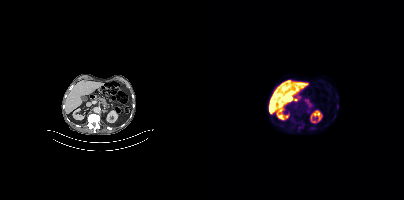
No tumor lesions annotated on this slice.
modality: PSMA PET/CT | tracer: [18F]PSMA-1007 | view: axial